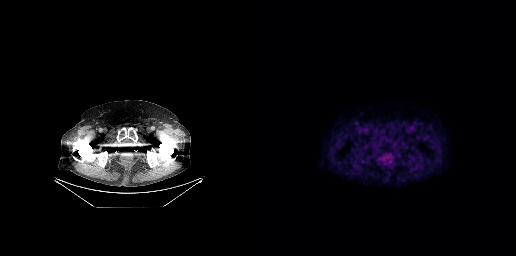
This slice has no annotated PSMA-avid lesion.